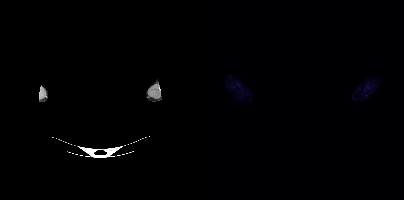
Left: CT. Right: PSMA PET, same axial level, 18F-PSMA tracer. Acquired on Siemens Biograph mCT Flow 20. Slice 415 of 427. PET matrix 200×200, 4.1 mm in-plane voxel size. A rectangle over the head was blacked out to remove identifiable facial features. Negative for PSMA-avid disease on this slice.